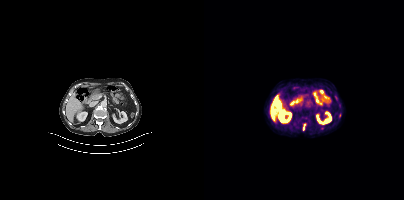
modality: PSMA PET/CT | tracer: [18F]PSMA-1007 | view: axial
Coordinates are pixels of the whole 404×200 image, on the PET (right) panel. PSMA-avid tumor lesion bounding box (x0, y0)-(x1, y1): (303, 123)-(305, 130).